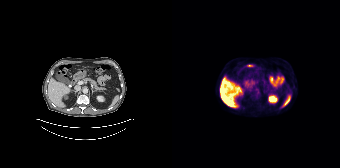
Technique: Left: CT. Right: PSMA PET, same axial level, 18F-PSMA tracer. acquired on Siemens Biograph 64-4R TruePoint.
Findings: This slice has no annotated PSMA-avid lesion.